Technique: Paired axial CT (left) and PSMA PET (right), [18F]PSMA-1007 tracer. PET matrix 200×200, 4.1 mm in-plane voxel size.
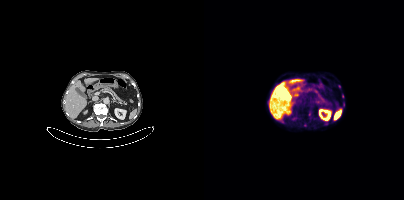
Findings: Coordinates are pixels of the whole 404×200 image, on the PET (right) panel. Small PSMA-avid focus (2 to 4 PET voxels across) near (center x, center y): (342, 96).